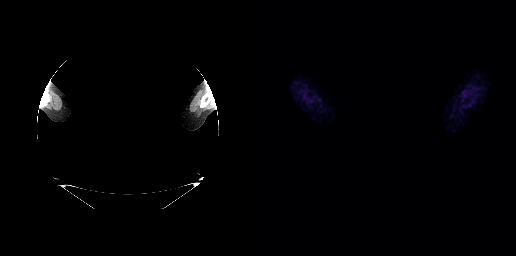
Negative for PSMA-avid disease on this slice. The head region is masked for de-identification. Paired axial CT (left) and PSMA PET (right), 18F-PSMA tracer. Slice 259 of 263. PET matrix 256×256, 2.7 mm in-plane voxel size.